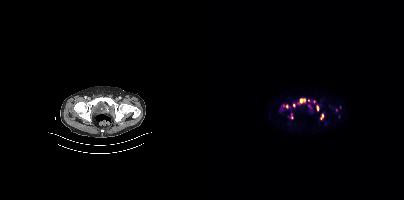
Coordinates are pixels of the whole 404×200 image, on the PET (right) panel. (showing 9 of 13 foci) PSMA-avid tumor lesion bounding boxes (x0, y0)-(x1, y1): (300, 99)-(305, 102); (286, 104)-(288, 108); (317, 106)-(318, 110). Small PSMA-avid foci (2 to 4 PET voxels across) near (center x, center y): (291, 114); (293, 105); (322, 115); (283, 105); (336, 109); (291, 117).
modality: PSMA PET/CT | tracer: 18F-PSMA | view: axial